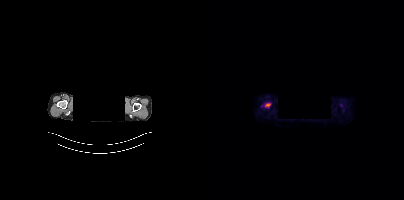
modality: PSMA PET/CT | tracer: 18F | view: axial | PET matrix: 200×200 | de-identification: head region blacked out before release
Coordinates are pixels of the whole 404×200 image, on the PET (right) panel. PSMA-avid tumor lesion bounding box (x0, y0)-(x1, y1): (264, 103)-(270, 107).